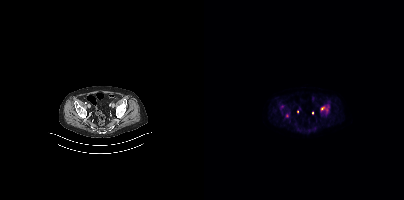
Two-panel axial: CT | PSMA PET, 18F tracer. Slice position z = -1505 mm. PET matrix 200×200, 4.1 mm in-plane voxel size. Coordinates are pixels of the whole 404×200 image, on the PET (right) panel. PSMA-avid tumor lesion bounding boxes (x0, y0)-(x1, y1): (320, 106)-(328, 113) | (280, 105)-(284, 110). Small PSMA-avid focus (2 to 4 PET voxels across) near (center x, center y): (287, 115).